- head region blanked for anonymization (face removed)
- Left: CT. Right: PSMA PET, same axial level, [68Ga]Ga-PSMA-11 tracer
- acquired on Siemens Biograph 64-4R TruePoint
- PET matrix 168×168, 4.1 mm in-plane voxel size
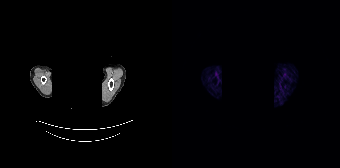
Findings: No tumor lesions annotated on this slice.